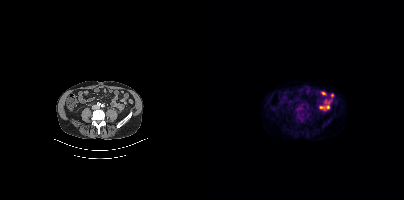
Negative for PSMA-avid disease on this slice.